Paired axial CT (left) and PSMA PET (right), [18F]PSMA-1007 tracer. PET matrix 200×200, 4.1 mm in-plane voxel size.
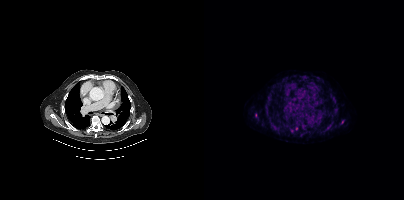
Coordinates are pixels of the whole 404×200 image, on the PET (right) panel. (showing 3 of 4 foci) Small PSMA-avid foci (2 to 4 PET voxels across) near (center x, center y): (255, 115); (342, 122); (296, 128).